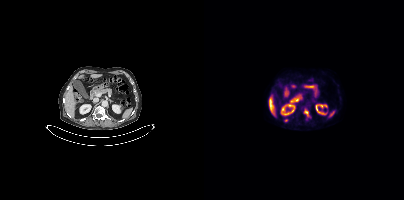
Coordinates are pixels of the whole 404×200 image, on the PET (right) panel. PSMA-avid tumor lesion bounding boxes (x0,y0,x1,y1): [304,110,311,120] [284,119,288,122]. Left: CT. Right: PSMA PET, same axial level, 18F-PSMA tracer.